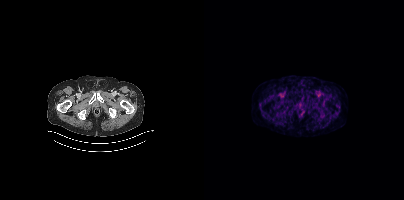
Findings: Negative for PSMA-avid disease on this slice.
Technique: Paired axial CT (left) and PSMA PET (right), 18F tracer. PET matrix 200×200, 4.1 mm in-plane voxel size.